Left: CT. Right: PSMA PET, same axial level, 18F-PSMA tracer.
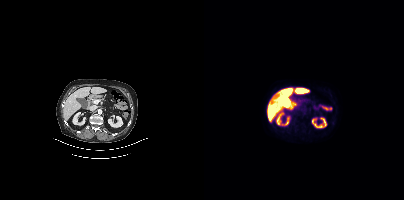
No tumor lesions annotated on this slice.